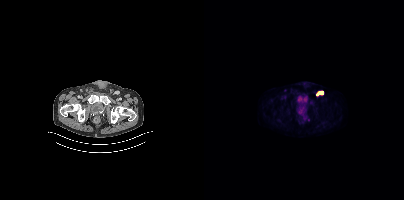
Coordinates are pixels of the whole 404×200 image, on the PET (right) panel. PSMA-avid tumor lesion bounding box (x1, y1, x2, y2): x1=316 y1=91 x2=323 y2=95. Paired axial CT (left) and PSMA PET (right), 18F-PSMA tracer. Slice 52 of 411. PET matrix 200×200, 4.1 mm in-plane voxel size.